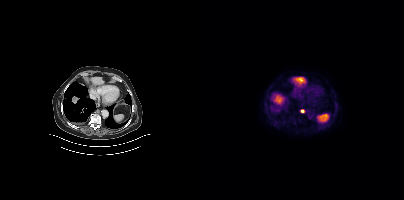
Coordinates are pixels of the whole 404×200 image, on the PET (right) panel. Small PSMA-avid focus (2 to 4 PET voxels across) near (center x, center y): (302, 110).